Two-panel axial: CT | PSMA PET, 18F tracer. PET matrix 200×200, 4.1 mm in-plane voxel size.
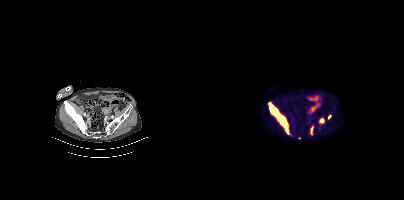
Coordinates are pixels of the whole 404×200 image, on the PET (right) panel. (showing 5 of 6 foci) PSMA-avid tumor lesion bounding boxes (x0,y0,x1,y1): [268,102,289,134], [310,126,313,134], [319,118,324,123], [328,114,331,119]. Small PSMA-avid focus (2 to 4 PET voxels across) near (center x, center y): (319, 128).